Technique: Paired axial CT (left) and PSMA PET (right), [18F]PSMA-1007 tracer. slice 339 of 401. PET matrix 200×200, 4.1 mm in-plane voxel size.
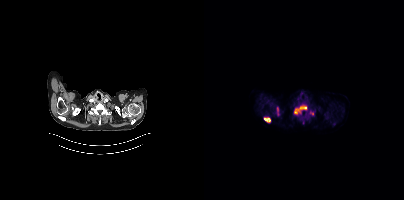
Findings: Coordinates are pixels of the whole 404×200 image, on the PET (right) panel. PSMA-avid tumor lesion bounding boxes (x0,y0,x1,y1): [294,106,307,113]; [264,118,270,121]; [309,111,313,115]; [277,109,278,113].